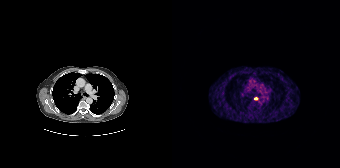
Technique: Left: CT. Right: PSMA PET, same axial level, [68Ga]Ga-PSMA-11 tracer. acquired on Siemens Biograph 64-4R TruePoint. slice position z = -404 mm.
Findings: Coordinates are pixels of the whole 340×168 image, on the PET (right) panel. Small PSMA-avid focus (2 to 4 PET voxels across) near (center x, center y): (256, 98).